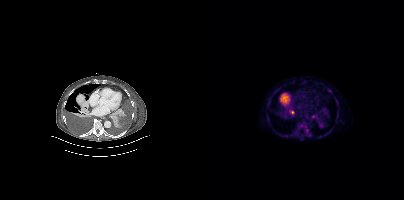
Findings: Coordinates are pixels of the whole 404×200 image, on the PET (right) panel. PSMA-avid tumor lesion bounding boxes (x0,y0,x1,y1): [299,123,305,128], [312,116,318,121], [307,133,311,137], [290,111,294,115]. Small PSMA-avid foci (2 to 4 PET voxels across) near (center x, center y): (329, 90), (306, 130), (301, 139).
Technique: Paired axial CT (left) and PSMA PET (right), [18F]PSMA-1007 tracer. acquired on Siemens Biograph mCT Flow 20.